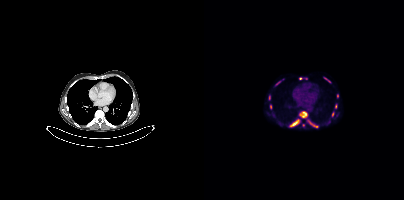
- Left: CT. Right: PSMA PET, same axial level, 18F tracer
Findings: Coordinates are pixels of the whole 404×200 image, on the PET (right) panel. (showing 12 of 14 foci) PSMA-avid tumor lesion bounding boxes (x1, y1, x2, y2): x1=299 y1=111 x2=307 y2=117 | x1=290 y1=119 x2=299 y2=126 | x1=308 y1=120 x2=314 y2=126 | x1=324 y1=77 x2=330 y2=82 | x1=335 y1=104 x2=336 y2=108. Small PSMA-avid foci (2 to 4 PET voxels across) near (center x, center y): (300, 78) | (270, 106) | (269, 97) | (277, 83) | (337, 96) | (303, 125) | (332, 115).